modality: PSMA PET/CT | tracer: 18F | view: axial
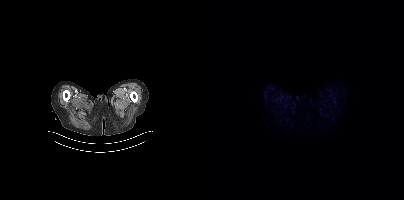
This slice has no annotated PSMA-avid lesion.